Left: CT. Right: PSMA PET, same axial level, 18F tracer. Acquired on Siemens Biograph mCT Flow 20. PET matrix 200×200, 4.1 mm in-plane voxel size.
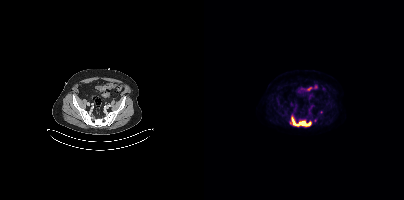
Coordinates are pixels of the whole 404×200 image, on the PET (right) panel. PSMA-avid tumor lesion bounding boxes (partial; 1 more focus not listed):
| # | x0 | y0 | x1 | y1 |
|---|---|---|---|---|
| 1 | 290 | 116 | 311 | 126 |